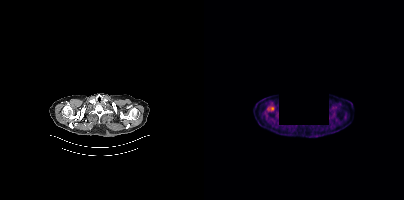
modality: PSMA PET/CT | tracer: 18F-PSMA | view: axial | de-identification: region redacted
No tumor lesions annotated on this slice.